Paired axial CT (left) and PSMA PET (right), 18F-PSMA tracer. Slice position z = 169 mm. PET matrix 200×200, 4.1 mm in-plane voxel size.
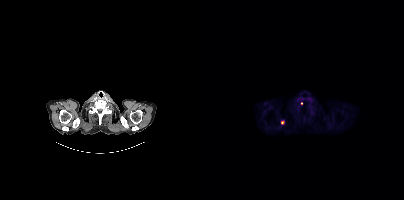
Coordinates are pixels of the whole 404×200 image, on the PET (right) panel. (showing 1 of 2 foci) Small PSMA-avid focus (2 to 4 PET voxels across) near (center x, center y): (301, 103).